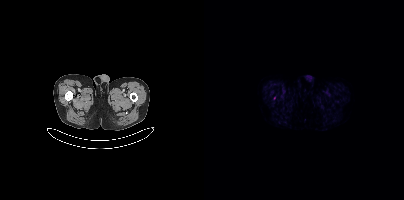
{"modality":"PSMA PET/CT","view":"axial","tracer":"[18F]PSMA-1007","image_size":[404,200],"boxes_on":"pet_panel","coord_format":"x0,y0,x1,y1","psma_avid_lesions":false}